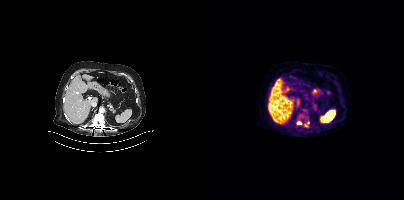
Coordinates are pixels of the whole 404×200 image, on the PET (right) panel. PSMA-avid tumor lesion bounding boxes (x0,y0,x1,y1): [304,122,308,127], [297,121,302,124].